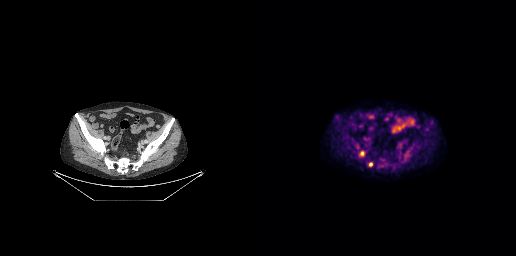
Coordinates are pixels of the whole 516×256 image, on the PET (right) panel. PSMA-avid tumor lesion bounding box (x0, y0)-(x1, y1): (360, 151)-(363, 155). Small PSMA-avid focus (2 to 4 PET voxels across) near (center x, center y): (370, 164).